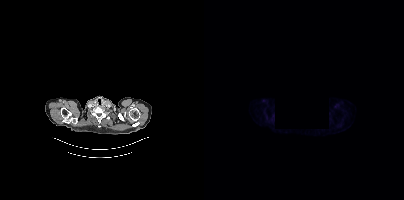
modality: PSMA PET/CT | tracer: [18F]PSMA-1007 | view: axial | de-identification: rectangular block set to black
No PSMA-avid tumor lesions on this slice.